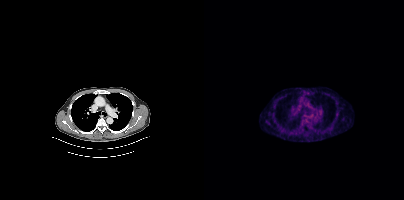
Findings: Coordinates are pixels of the whole 404×200 image, on the PET (right) panel. PSMA-avid tumor lesion bounding box (x0,y0,x1,y1): [301,118,304,122].
Technique: Two-panel axial: CT | PSMA PET, 18F tracer. acquired on Siemens Biograph mCT Flow 20.